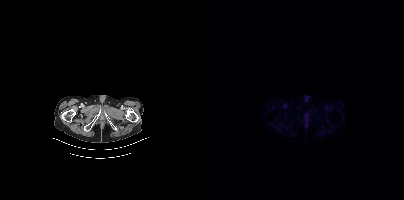
{"modality":"PSMA PET/CT","view":"axial","tracer":"68Ga-PSMA","image_size":[404,200],"boxes_on":"pet_panel","coord_format":"x0,y0,x1,y1","psma_avid_lesions":false}